Technique: Two-panel axial: CT | PSMA PET, 18F-PSMA tracer. slice position z = -1444 mm.
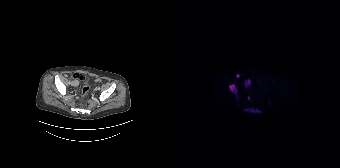
Findings: Coordinates are pixels of the whole 340×168 image, on the PET (right) panel. (showing 6 of 8 foci) PSMA-avid tumor lesion bounding boxes (x0, y0)-(x1, y1): (245, 79)-(250, 86) | (229, 84)-(234, 91). Small PSMA-avid foci (2 to 4 PET voxels across) near (center x, center y): (238, 75) | (252, 110) | (248, 98) | (256, 110).